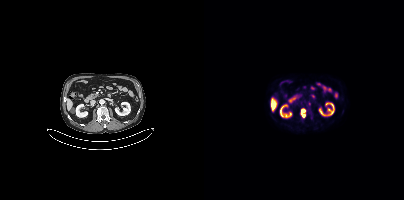
Coordinates are pixels of the whole 404×200 image, on the PET (right) panel. (showing 1 of 2 foci) Small PSMA-avid focus (2 to 4 PET voxels across) near (center x, center y): (309, 103).